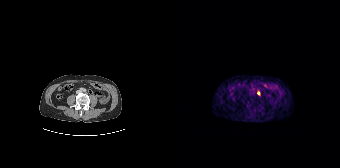
Technique: Two-panel axial: CT | PSMA PET, [68Ga]Ga-PSMA-11 tracer.
Findings: Coordinates are pixels of the whole 340×168 image, on the PET (right) panel. Small PSMA-avid focus (2 to 4 PET voxels across) near (center x, center y): (258, 93).